Technique: Left: CT. Right: PSMA PET, same axial level, 18F-PSMA tracer. PET matrix 200×200, 4.1 mm in-plane voxel size.
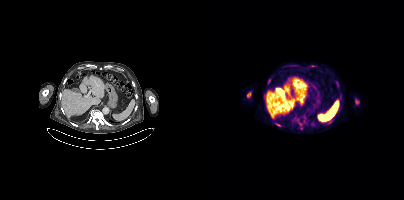
Findings: Coordinates are pixels of the whole 404×200 image, on the PET (right) panel. PSMA-avid tumor lesion bounding boxes (x0, y0)-(x1, y1): (247, 92)-(251, 97) / (355, 99)-(359, 104) / (275, 123)-(279, 125). Small PSMA-avid focus (2 to 4 PET voxels across) near (center x, center y): (300, 123).